Technique: Two-panel axial: CT | PSMA PET, [18F]PSMA-1007 tracer. PET matrix 256×256, 2.7 mm in-plane voxel size.
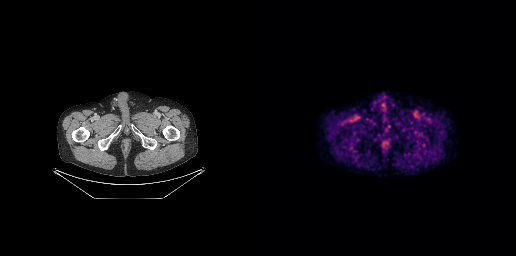
Findings: Negative for PSMA-avid disease on this slice.